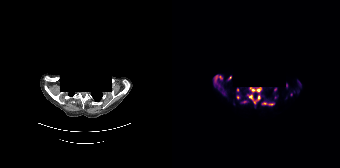
- Left: CT. Right: PSMA PET, same axial level, [18F]PSMA-1007 tracer
- acquired on Siemens Biograph 64-4R TruePoint
- slice 141 of 165
- PET matrix 168×168, 4.1 mm in-plane voxel size
- the face region was removed for patient privacy by blanking a rectangle over the head
Findings: Coordinates are pixels of the whole 340×168 image, on the PET (right) panel. (showing 11 of 13 foci) PSMA-avid tumor lesion bounding boxes (x0,y0,x1,y1): [249,87,261,92] [248,94,260,103] [218,83,225,94] [262,102,273,105] [219,76,223,80] [227,76,231,80] [215,75,217,81]. Small PSMA-avid foci (2 to 4 PET voxels across) near (center x, center y): (237, 97) (237, 90) (275, 89) (244, 101).